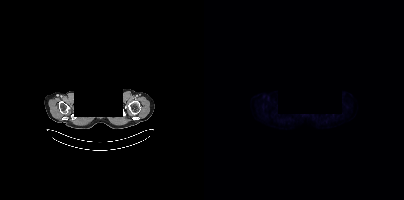
redaction: head region blacked out before release | modality: PSMA PET/CT | tracer: 18F | view: axial
No tumor lesions annotated on this slice.